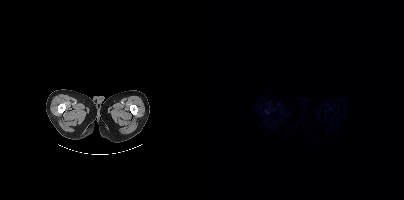
{"modality":"PSMA PET/CT","view":"axial","tracer":"18F","image_size":[404,200],"boxes_on":"pet_panel","coord_format":"x0,y0,x1,y1","psma_avid_lesions":false}